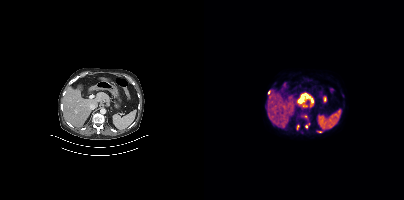
Coordinates are pixels of the whole 404×200 image, on the PET (right) panel. (showing 1 of 2 foci) Small PSMA-avid focus (2 to 4 PET voxels across) near (center x, center y): (306, 126).